Two-panel axial: CT | PSMA PET, 18F-PSMA tracer. Slice position z = -191 mm. PET matrix 256×256, 2.7 mm in-plane voxel size.
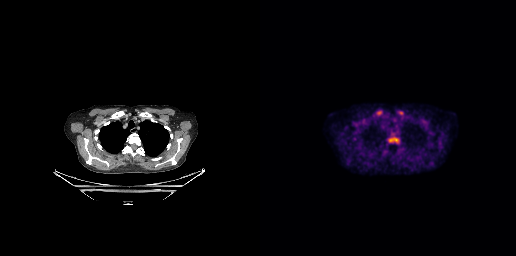
Coordinates are pixels of the whole 516×256 image, on the PET (right) panel. (showing 1 of 2 foci) PSMA-avid tumor lesion bounding box (x1, y1, x2, y2): x1=388 y1=133 x2=399 y2=142.